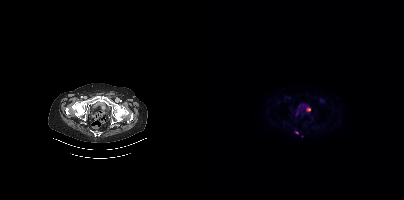
Technique: Two-panel axial: CT | PSMA PET, [18F]PSMA-1007 tracer. acquired on Siemens Biograph mCT Flow 20. PET matrix 200×200, 4.1 mm in-plane voxel size.
Findings: Coordinates are pixels of the whole 404×200 image, on the PET (right) panel. (showing 3 of 4 foci) PSMA-avid tumor lesion bounding box (x0,y0,x1,y1): [306,108,310,111]. Small PSMA-avid foci (2 to 4 PET voxels across) near (center x, center y): (296, 114), (297, 133).